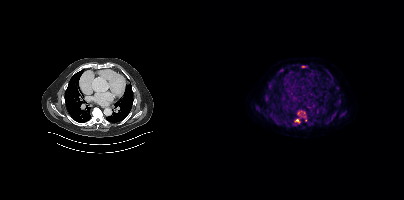
Coordinates are pixels of the whole 404×200 image, on the PET (right) panel. PSMA-avid tumor lesion bounding boxes (x0, y0)-(x1, y1): (297, 110)-(307, 121); (292, 119)-(300, 124); (331, 112)-(336, 118); (264, 96)-(269, 101); (269, 113)-(273, 118); (337, 98)-(340, 104); (326, 119)-(331, 123); (341, 112)-(345, 116); (278, 69)-(283, 73); (329, 73)-(333, 79); (302, 66)-(306, 67). Small PSMA-avid focus (2 to 4 PET voxels across) near (center x, center y): (337, 87).
modality: PSMA PET/CT | tracer: [18F]PSMA-1007 | view: axial